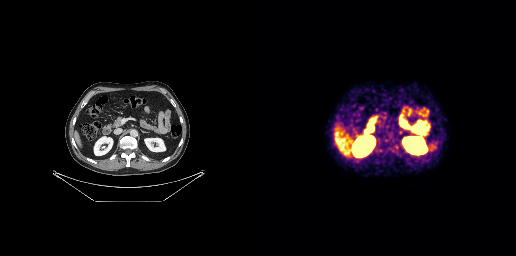
{"image_size":[516,256],"boxes_on":"pet_panel","coord_format":"x0,y0,x1,y1","psma_avid_lesions":false,"modality":"PSMA PET/CT","view":"axial","tracer":"[68Ga]Ga-PSMA-11"}